Technique: Two-panel axial: CT | PSMA PET, 18F-PSMA tracer. acquired on Siemens Biograph mCT Flow 20. slice position z = 70 mm. PET matrix 200×200, 4.1 mm in-plane voxel size.
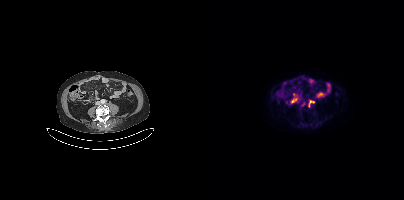
Findings: Coordinates are pixels of the whole 404×200 image, on the PET (right) panel. PSMA-avid tumor lesion bounding box (x0,y0,x1,y1): [309,101,313,107]. Small PSMA-avid focus (2 to 4 PET voxels across) near (center x, center y): (292, 101).